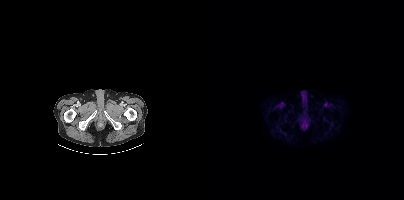
This slice has no annotated PSMA-avid lesion.